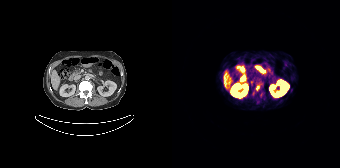
Coordinates are pixels of the whole 340×168 image, on the PET (right) panel. PSMA-avid tumor lesion bounding box (x0,y0,x1,y1): [256,86,259,90].
modality: PSMA PET/CT | tracer: [68Ga]Ga-PSMA-11 | view: axial